Technique: Paired axial CT (left) and PSMA PET (right), 18F tracer. acquired on Siemens Biograph mCT Flow 20.
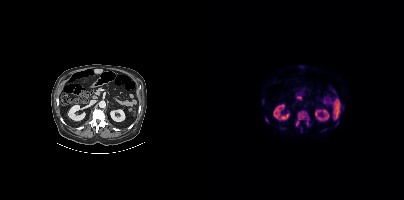
Findings: Coordinates are pixels of the whole 404×200 image, on the PET (right) panel. PSMA-avid tumor lesion bounding boxes (x0, y0)-(x1, y1): (295, 110)-(310, 126) | (297, 96)-(301, 99) | (265, 117)-(268, 122) | (301, 127)-(302, 132).